Left: CT. Right: PSMA PET, same axial level, 18F-PSMA tracer. Acquired on Siemens Biograph mCT Flow 20.
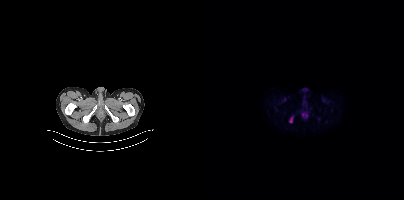
Coordinates are pixels of the whole 404×200 image, on the PET (right) panel. Small PSMA-avid focus (2 to 4 PET voxels across) near (center x, center y): (290, 121).